The head region is masked for de-identification.
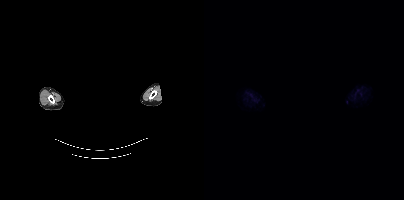
This slice has no annotated PSMA-avid lesion.